- Paired axial CT (left) and PSMA PET (right), 18F tracer
- acquired on Siemens Biograph mCT Flow 20
- PET matrix 200×200, 4.1 mm in-plane voxel size
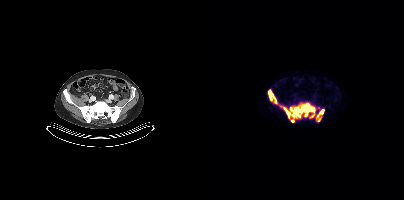
Findings: Coordinates are pixels of the whole 404×200 image, on the PET (right) panel. PSMA-avid tumor lesion bounding boxes (x0, y0)-(x1, y1): (290, 103)-(314, 117) / (268, 89)-(277, 103) / (283, 107)-(290, 118) / (317, 110)-(323, 117). Small PSMA-avid foci (2 to 4 PET voxels across) near (center x, center y): (292, 121) / (306, 115) / (319, 119).